- Left: CT. Right: PSMA PET, same axial level, 18F-PSMA tracer
- acquired on Siemens Biograph mCT Flow 20
- slice position z = -1514 mm
- PET matrix 200×200, 4.1 mm in-plane voxel size
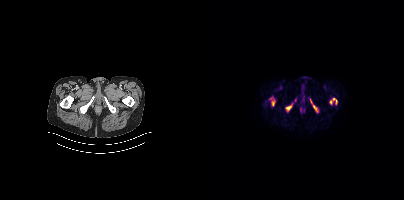
Findings: Coordinates are pixels of the whole 404×200 image, on the PET (right) panel. PSMA-avid tumor lesion bounding boxes (x0, y0)-(x1, y1): (330, 98)-(337, 104) / (286, 104)-(292, 110) / (313, 105)-(317, 111) / (272, 101)-(274, 105) / (310, 99)-(312, 103).